- Two-panel axial: CT | PSMA PET, 68Ga tracer
- acquired on GE Discovery 690
- slice position z = -220 mm
- PET matrix 256×256, 2.7 mm in-plane voxel size
- any black rectangle over the head is a privacy mask, not anatomy
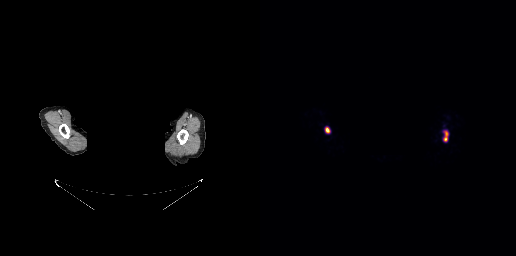
Findings: Coordinates are pixels of the whole 516×256 image, on the PET (right) panel. PSMA-avid tumor lesion bounding boxes (x0, y0)-(x1, y1): (325, 127)-(330, 133) | (445, 132)-(447, 136). Small PSMA-avid focus (2 to 4 PET voxels across) near (center x, center y): (445, 139).